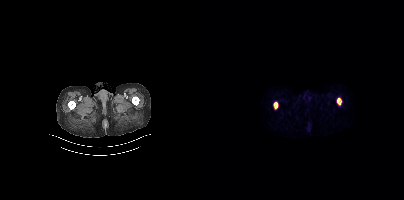
Left: CT. Right: PSMA PET, same axial level, [68Ga]Ga-PSMA-11 tracer. Slice position z = 316 mm. PET matrix 200×200, 4.1 mm in-plane voxel size. Negative for PSMA-avid disease on this slice.